- Two-panel axial: CT | PSMA PET, 18F-PSMA tracer
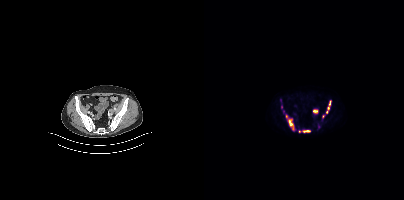
Findings: Coordinates are pixels of the whole 404×200 image, on the PET (right) panel. (showing 8 of 9 foci) PSMA-avid tumor lesion bounding boxes (x0, y0)-(x1, y1): (286, 115)-(294, 130) | (303, 130)-(310, 132) | (313, 110)-(317, 112) | (329, 101)-(330, 105). Small PSMA-avid foci (2 to 4 PET voxels across) near (center x, center y): (281, 106) | (328, 108) | (326, 112) | (299, 131).